Left: CT. Right: PSMA PET, same axial level, 18F-PSMA tracer. Acquired on Siemens Biograph mCT Flow 20. Slice position z = -468 mm.
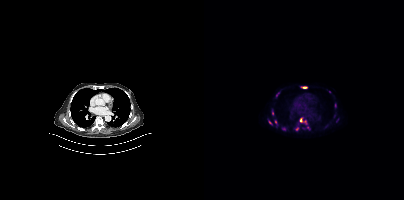
Coordinates are pixels of the whole 404×200 image, on the PET (right) panel. (showing 1 of 3 foci) Small PSMA-avid focus (2 to 4 PET voxels across) near (center x, center y): (300, 120).